Technique: Paired axial CT (left) and PSMA PET (right), 18F-PSMA tracer. PET matrix 200×200, 4.1 mm in-plane voxel size.
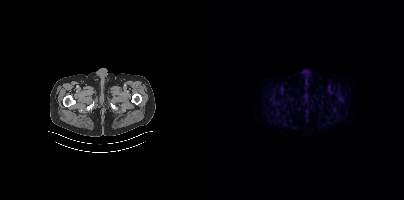
Findings: This slice has no annotated PSMA-avid lesion.